Left: CT. Right: PSMA PET, same axial level, 18F tracer. PET matrix 200×200, 4.1 mm in-plane voxel size.
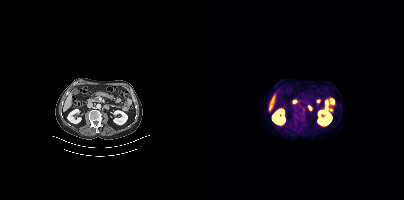
Coordinates are pixels of the whole 404×200 image, on the PET (right) panel. PSMA-avid tumor lesion bounding boxes:
| # | x0 | y0 | x1 | y1 |
|---|---|---|---|---|
| 1 | 302 | 108 | 304 | 112 |